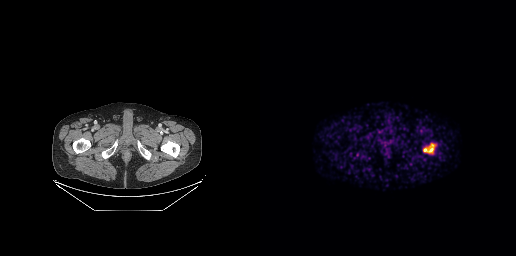
Findings: Coordinates are pixels of the whole 516×256 image, on the PET (right) panel. PSMA-avid tumor lesion bounding box (x0, y0)-(x1, y1): (423, 144)-(433, 152).
- Left: CT. Right: PSMA PET, same axial level, [68Ga]Ga-PSMA-11 tracer
- PET matrix 256×256, 2.7 mm in-plane voxel size